Paired axial CT (left) and PSMA PET (right), 68Ga-PSMA tracer. Acquired on GE Discovery 690.
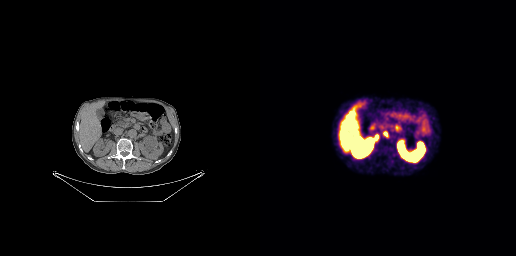
Coordinates are pixels of the whole 516×256 image, on the PET (right) panel. Small PSMA-avid foci (2 to 4 PET voxels across) near (center x, center y): (385, 133), (376, 137).